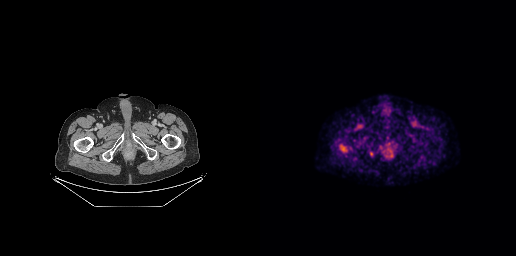
Left: CT. Right: PSMA PET, same axial level, [18F]PSMA-1007 tracer. Acquired on GE Discovery 690. Coordinates are pixels of the whole 516×256 image, on the PET (right) panel. PSMA-avid tumor lesion bounding box (x0,y0,x1,y1): [339,144,347,152]. Small PSMA-avid focus (2 to 4 PET voxels across) near (center x, center y): (371, 153).